modality: PSMA PET/CT | tracer: 18F | view: axial
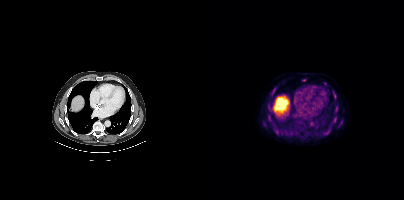
Coordinates are pixels of the whole 404×200 image, on the PET (right) panel. (showing 4 of 5 foci) Small PSMA-avid foci (2 to 4 PET voxels across) near (center x, center y): (303, 80); (328, 132); (335, 96); (335, 118).